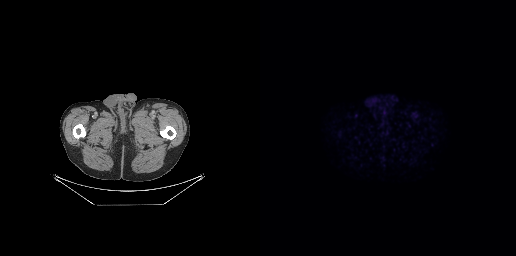
Negative for PSMA-avid disease on this slice.